Two-panel axial: CT | PSMA PET, 18F-PSMA tracer. Slice position z = -1432 mm. PET matrix 200×200, 4.1 mm in-plane voxel size.
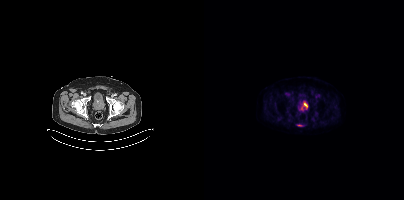
Only PSMA-avid lesion pieces thinner than 2 PET voxels on this slice (not listed).